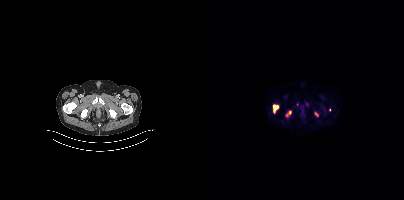
Coordinates are pixels of the whole 404×200 image, on the PET (right) panel. PSMA-avid tumor lesion bounding boxes (x0,y0,x1,y1): [273,104,278,113]; [286,111,291,116]; [314,112,318,116]. Small PSMA-avid focus (2 to 4 PET voxels across) near (center x, center y): (329, 110).